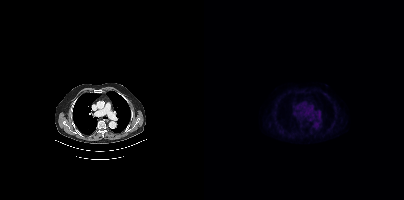
Paired axial CT (left) and PSMA PET (right), 18F tracer. Acquired on Siemens Biograph mCT Flow 20. Slice position z = -414 mm. Negative for PSMA-avid disease on this slice.